Left: CT. Right: PSMA PET, same axial level, 18F tracer. Slice 131 of 454. PET matrix 200×200, 4.1 mm in-plane voxel size.
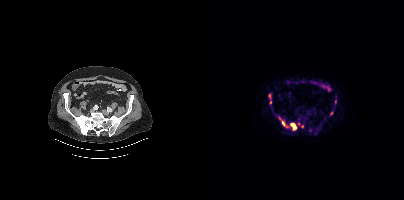
Coordinates are pixels of the whole 404×200 image, on the PET (right) panel. PSMA-avid tumor lesion bounding boxes:
| # | x0 | y0 | x1 | y1 |
|---|---|---|---|---|
| 1 | 290 | 123 | 296 | 130 |
| 2 | 281 | 120 | 288 | 127 |
Small PSMA-avid foci (2 to 4 PET voxels across) near (center x, center y): (269, 95); (302, 126); (270, 102); (331, 113); (298, 124); (335, 101); (279, 118).